Paired axial CT (left) and PSMA PET (right), [18F]PSMA-1007 tracer. PET matrix 200×200, 4.1 mm in-plane voxel size.
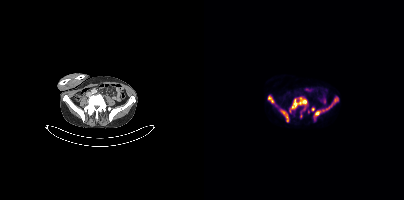
Coordinates are pixels of the whole 404×200 image, on the PET (right) panel. (showing 8 of 11 foci) PSMA-avid tumor lesion bounding boxes (x0, y0)-(x1, y1): (289, 97)-(307, 112) / (326, 96)-(338, 109) / (280, 109)-(288, 121) / (313, 110)-(320, 120) / (268, 96)-(274, 103). Small PSMA-avid foci (2 to 4 PET voxels across) near (center x, center y): (313, 109) / (323, 110) / (304, 108).